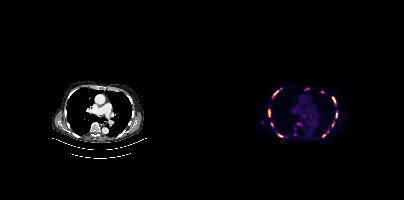
{"image_size":[404,200],"boxes_on":"pet_panel","coord_format":"x0,y0,x1,y1","partial":true,"lesion_bboxes":[[268,109,270,116],[274,90,278,95],[332,97,335,102],[335,113,337,118],[297,123,301,125],[278,134,282,136]],"small_foci_centers":[[303,116],[323,135],[271,124],[332,124],[327,131]],"modality":"PSMA PET/CT","view":"axial","tracer":"68Ga-PSMA"}